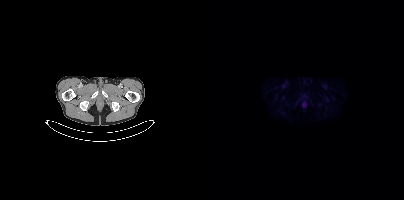
Findings: This slice has no annotated PSMA-avid lesion.
Technique: Left: CT. Right: PSMA PET, same axial level, [18F]PSMA-1007 tracer.